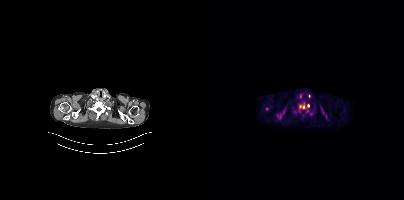
modality: PSMA PET/CT | tracer: 18F | view: axial
Coordinates are pixels of the whole 404×200 image, on the PET (right) panel. PSMA-avid tumor lesion bounding boxes (x1, y1, x2, y2): x1=298 y1=103 x2=309 y2=112; x1=276 y1=107 x2=286 y2=119; x1=321 y1=107 x2=324 y2=114. Small PSMA-avid focus (2 to 4 PET voxels across) near (center x, center y): (307, 111).